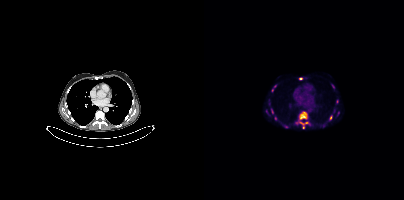
Left: CT. Right: PSMA PET, same axial level, 18F-PSMA tracer. Acquired on Siemens Biograph mCT Flow 20. Slice position z = -1096 mm. PET matrix 200×200, 4.1 mm in-plane voxel size. Coordinates are pixels of the whole 404×200 image, on the PET (right) panel. (showing 9 of 12 foci) PSMA-avid tumor lesion bounding boxes (x0, y0)-(x1, y1): (299, 111)-(307, 119); (296, 121)-(308, 128); (329, 115)-(332, 120); (271, 109)-(273, 113). Small PSMA-avid foci (2 to 4 PET voxels across) near (center x, center y): (300, 78); (333, 86); (338, 112); (272, 90); (266, 110).